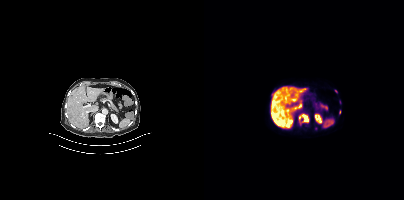
Left: CT. Right: PSMA PET, same axial level, 18F tracer. Slice 207 of 403. PET matrix 200×200, 4.1 mm in-plane voxel size. Coordinates are pixels of the whole 404×200 image, on the PET (right) panel. PSMA-avid tumor lesion bounding boxes (x1, y1, x2, y2): x1=271 y1=112 x2=279 y2=123 / x1=302 y1=115 x2=308 y2=121 / x1=298 y1=89 x2=303 y2=92. Small PSMA-avid foci (2 to 4 PET voxels across) near (center x, center y): (289, 92) / (287, 110) / (339, 112) / (282, 111) / (299, 117) / (335, 90).